Two-panel axial: CT | PSMA PET, 18F-PSMA tracer.
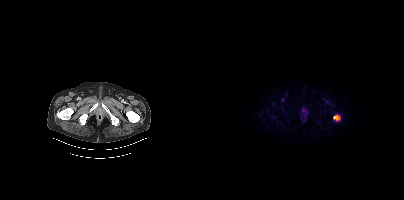
Coordinates are pixels of the whole 404×200 image, on the PET (right) panel. PSMA-avid tumor lesion bounding box (x1, y1, x2, y2): x1=333 y1=115 x2=339 y2=120. Small PSMA-avid focus (2 to 4 PET voxels across) near (center x, center y): (283, 99).